- Paired axial CT (left) and PSMA PET (right), 18F tracer
- acquired on Siemens Biograph mCT Flow 20
- slice position z = 85 mm
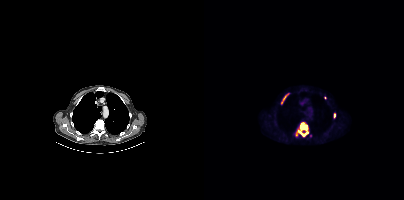
Findings: Coordinates are pixels of the whole 404×200 image, on the PET (right) panel. PSMA-avid tumor lesion bounding boxes (x1, y1, x2, y2): x1=299 y1=122 x2=308 y2=136; x1=281 y1=94 x2=287 y2=103; x1=334 y1=113 x2=335 y2=117. Small PSMA-avid foci (2 to 4 PET voxels across) near (center x, center y): (325, 97); (296, 133).